modality: PSMA PET/CT | tracer: 68Ga | view: axial
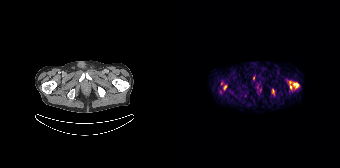
Coordinates are pixels of the whole 340×168 image, on the PET (right) panel. (showing 4 of 6 foci) PSMA-avid tumor lesion bounding boxes (x0,y0,x1,y1): [293,83,298,87]; [289,81,291,88]; [223,85,226,89]. Small PSMA-avid focus (2 to 4 PET voxels across) near (center x, center y): (221, 83).